- Paired axial CT (left) and PSMA PET (right), 18F-PSMA tracer
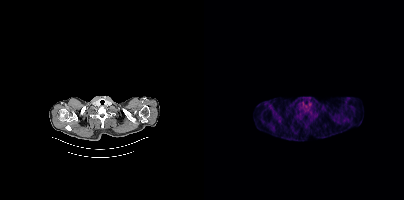
Findings: No tumor lesions annotated on this slice.